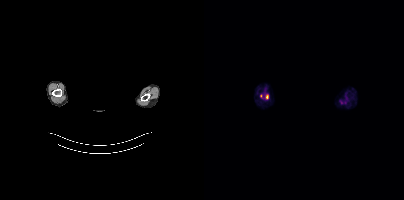
Negative for PSMA-avid disease on this slice.
De-identified by setting a box covering the face to black before release.